Technique: Left: CT. Right: PSMA PET, same axial level, 18F-PSMA tracer. slice position z = -126 mm. PET matrix 200×200, 4.1 mm in-plane voxel size.
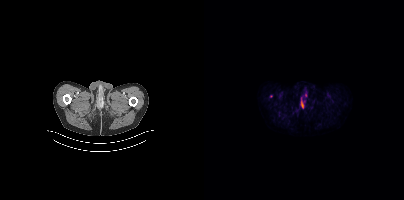
Findings: Coordinates are pixels of the whole 404×200 image, on the PET (right) panel. (showing 3 of 4 foci) PSMA-avid tumor lesion bounding boxes (x0, y0)-(x1, y1): (300, 97)-(304, 108) | (305, 87)-(306, 91). Small PSMA-avid focus (2 to 4 PET voxels across) near (center x, center y): (305, 95).